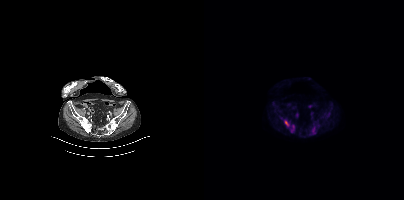
{"modality":"PSMA PET/CT","view":"axial","tracer":"[18F]PSMA-1007","image_size":[404,200],"boxes_on":"pet_panel","coord_format":"x0,y0,x1,y1","partial":true,"lesion_bboxes":[[290,126,294,130],[285,120,288,126]],"small_foci_centers":[[313,131]]}